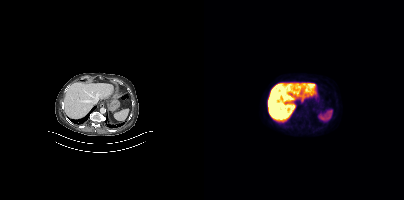
{"modality":"PSMA PET/CT","view":"axial","tracer":"[18F]PSMA-1007","image_size":[404,200],"boxes_on":"pet_panel","coord_format":"x0,y0,x1,y1","psma_avid_lesions":false}